Two-panel axial: CT | PSMA PET, 18F tracer. Acquired on Siemens Biograph mCT Flow 20. Slice 255 of 429.
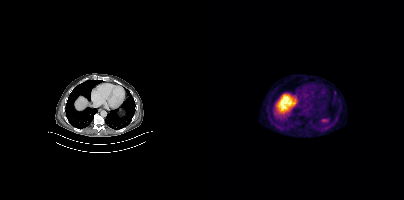
Coordinates are pixels of the whole 404×200 image, on the PET (right) panel. Small PSMA-avid focus (2 to 4 PET voxels across) near (center x, center y): (334, 91).